- Two-panel axial: CT | PSMA PET, 68Ga-PSMA tracer
- slice position z = -755 mm
- PET matrix 256×256, 2.7 mm in-plane voxel size
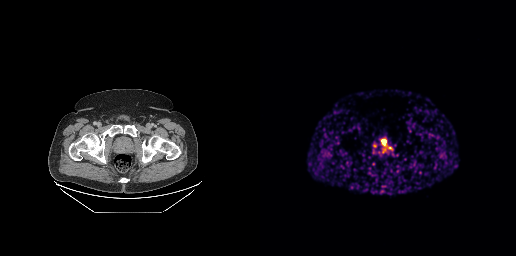
Findings: Coordinates are pixels of the whole 516×256 image, on the PET (right) panel. Small PSMA-avid foci (2 to 4 PET voxels across) near (center x, center y): (384, 149) / (384, 141).